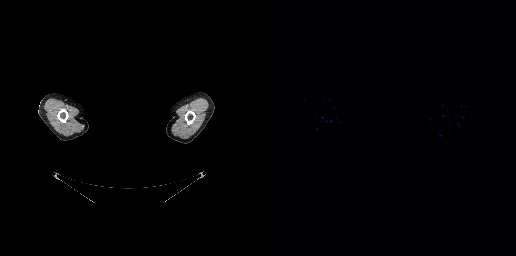
No PSMA-avid tumor lesions on this slice. Face de-identified by blanking a block of the head. Paired axial CT (left) and PSMA PET (right), [68Ga]Ga-PSMA-11 tracer. Slice position z = -217 mm. PET matrix 256×256, 2.7 mm in-plane voxel size.